Paired axial CT (left) and PSMA PET (right), 18F tracer. Acquired on Siemens Biograph mCT Flow 20. PET matrix 200×200, 4.1 mm in-plane voxel size.
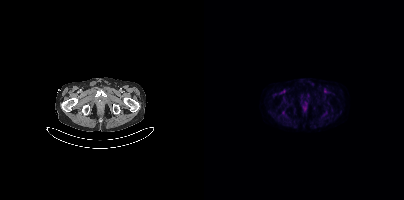
No PSMA-avid tumor lesions on this slice.